Two-panel axial: CT | PSMA PET, 18F-PSMA tracer. Acquired on GE Discovery 690. PET matrix 256×256, 2.7 mm in-plane voxel size.
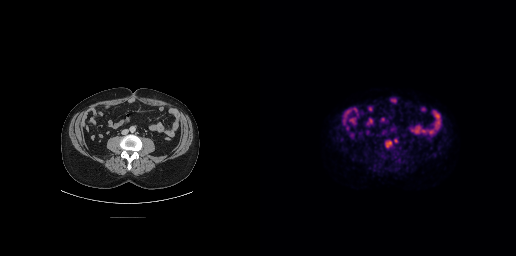
Coordinates are pixels of the whole 516×256 image, on the PET (right) panel. PSMA-avid tumor lesion bounding boxes:
| # | x0 | y0 | x1 | y1 |
|---|---|---|---|---|
| 1 | 386 | 141 | 391 | 147 |
Small PSMA-avid focus (2 to 4 PET voxels across) near (center x, center y): (395, 140).